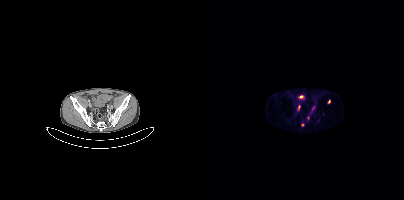
Coordinates are pixels of the whole 404×200 image, on the PET (right) panel. PSMA-avid tumor lesion bounding boxes:
| # | x0 | y0 | x1 | y1 |
|---|---|---|---|---|
| 1 | 309 | 105 | 315 | 115 |
| 2 | 298 | 106 | 299 | 110 |
Small PSMA-avid foci (2 to 4 PET voxels across) near (center x, center y): (302, 124); (329, 101).
Paired axial CT (left) and PSMA PET (right), 68Ga-PSMA tracer. Acquired on Siemens Biograph mCT Flow 20. Slice position z = -1612 mm. PET matrix 200×200, 4.1 mm in-plane voxel size.